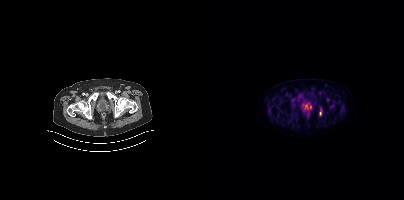
Coordinates are pixels of the whole 404×200 image, on the PET (right) panel. PSMA-avid tumor lesion bounding box (x1, y1, x2, y2): x1=304 y1=103 x2=308 y2=107. Small PSMA-avid foci (2 to 4 PET voxels across) near (center x, center y): (320, 113) | (327, 99) | (310, 106).